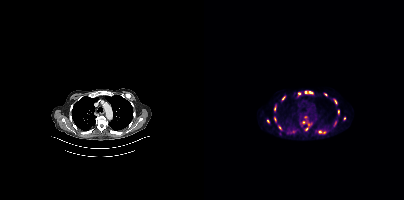
Coordinates are pixels of the whole 404×200 image, on the PET (right) panel. (showing 13 of 15 foci) PSMA-avid tumor lesion bounding boxes (x0, y0)-(x1, y1): (304, 90)-(313, 94) | (297, 92)-(301, 97) | (274, 105)-(276, 111) | (334, 99)-(337, 104) | (274, 117)-(276, 122) | (267, 119)-(269, 123). Small PSMA-avid foci (2 to 4 PET voxels across) near (center x, center y): (306, 128) | (325, 94) | (303, 122) | (280, 127) | (344, 118) | (308, 124) | (305, 116).